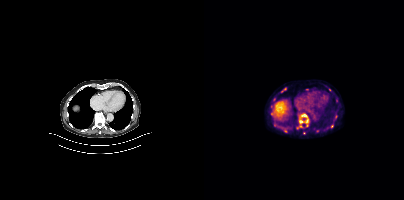
Findings: Coordinates are pixels of the whole 404×200 image, on the PET (right) panel. (showing 8 of 12 foci) PSMA-avid tumor lesion bounding box (x0, y0)-(x1, y1): (299, 114)-(308, 123). Small PSMA-avid foci (2 to 4 PET voxels across) near (center x, center y): (285, 130); (332, 126); (285, 89); (336, 100); (335, 116); (300, 126); (281, 91).
- Paired axial CT (left) and PSMA PET (right), 18F tracer
- acquired on Siemens Biograph mCT Flow 20
- PET matrix 200×200, 4.1 mm in-plane voxel size